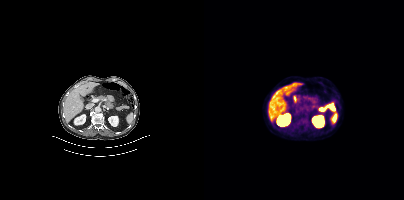
- Paired axial CT (left) and PSMA PET (right), 18F-PSMA tracer
- slice position z = 252 mm
Findings: No PSMA-avid tumor lesions on this slice.